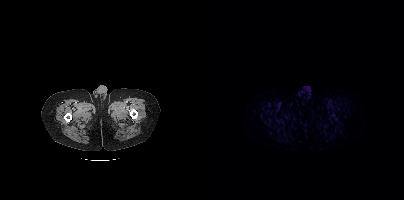
Negative for PSMA-avid disease on this slice. Left: CT. Right: PSMA PET, same axial level, 68Ga-PSMA tracer. Acquired on Siemens Biograph mCT Flow 20. Slice 28 of 444. PET matrix 200×200, 4.1 mm in-plane voxel size.